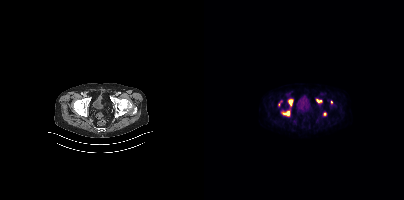
Left: CT. Right: PSMA PET, same axial level, 18F tracer. PET matrix 200×200, 4.1 mm in-plane voxel size.
Coordinates are pixels of the whole 404×200 image, on the PET (right) panel. PSMA-avid tumor lesion bounding boxes (partial; 1 more focus not listed):
| # | x0 | y0 | x1 | y1 |
|---|---|---|---|---|
| 1 | 288 | 99 | 292 | 105 |
| 2 | 283 | 111 | 289 | 115 |
| 3 | 316 | 99 | 321 | 102 |
Small PSMA-avid foci (2 to 4 PET voxels across) near (center x, center y): (325, 114); (331, 102).